Technique: Two-panel axial: CT | PSMA PET, [68Ga]Ga-PSMA-11 tracer.
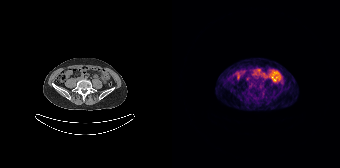
Findings: This slice has no annotated PSMA-avid lesion.